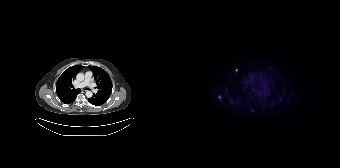
Coordinates are pixels of the whole 340×168 image, on the PET (right) panel. Small PSMA-avid foci (2 to 4 PET voxels across) near (center x, center y): (236, 69); (219, 97). Left: CT. Right: PSMA PET, same axial level, [18F]PSMA-1007 tracer. Acquired on Siemens Biograph 64-4R TruePoint. Slice position z = -816 mm. PET matrix 168×168, 4.1 mm in-plane voxel size.